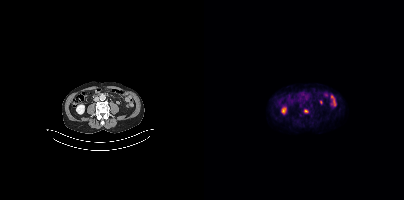
Coordinates are pixels of the whole 404×200 image, on the PET (right) panel. PSMA-avid tumor lesion bounding box (x1, y1, x2, y2): x1=304 y1=109 x2=308 y2=112.